Technique: Two-panel axial: CT | PSMA PET, [18F]PSMA-1007 tracer. slice 387 of 401.
Note: Facial anatomy redacted by setting a rectangular region of the head to black.
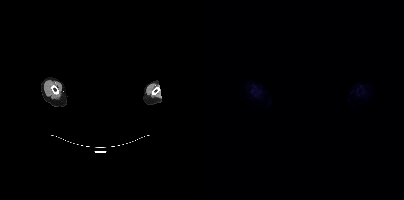
Findings: Negative for PSMA-avid disease on this slice.